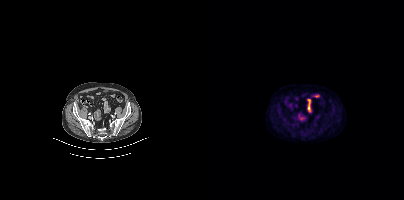
No PSMA-avid tumor lesions on this slice.